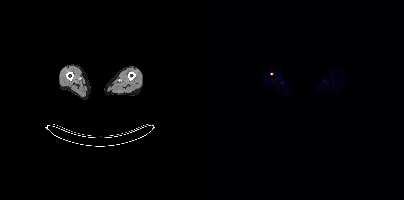
- Two-panel axial: CT | PSMA PET, [18F]PSMA-1007 tracer
- PET matrix 200×200, 4.1 mm in-plane voxel size
Findings: Coordinates are pixels of the whole 404×200 image, on the PET (right) panel. Small PSMA-avid focus (2 to 4 PET voxels across) near (center x, center y): (271, 73).